- Paired axial CT (left) and PSMA PET (right), 18F-PSMA tracer
- slice position z = -278 mm
- PET matrix 200×200, 4.1 mm in-plane voxel size
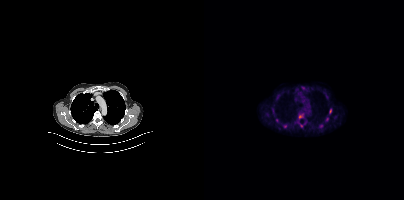
Findings: Coordinates are pixels of the whole 404×200 image, on the PET (right) panel. (showing 4 of 8 foci) PSMA-avid tumor lesion bounding boxes (x1, y1, x2, y2): x1=329 y1=108 x2=332 y2=114 / x1=319 y1=124 x2=323 y2=128 / x1=325 y1=117 x2=328 y2=121. Small PSMA-avid focus (2 to 4 PET voxels across) near (center x, center y): (277, 120).